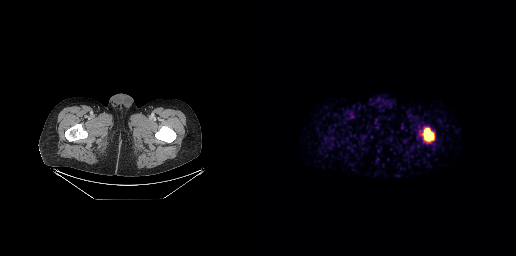
Two-panel axial: CT | PSMA PET, 68Ga-PSMA tracer. Acquired on GE Discovery 690. Slice position z = -1027 mm. Coordinates are pixels of the whole 516×256 image, on the PET (right) panel. PSMA-avid tumor lesion bounding box (x1, y1, x2, y2): x1=422 y1=127 x2=434 y2=141.